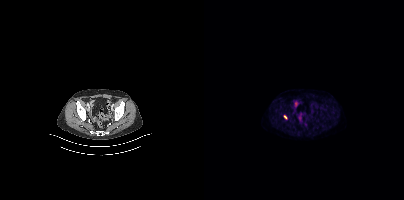
modality: PSMA PET/CT | tracer: [18F]PSMA-1007 | view: axial | PET matrix: 200×200
Coordinates are pixels of the whole 404×200 image, on the PET (right) panel. PSMA-avid tumor lesion bounding box (x0,y0,x1,y1): [284,115,287,119].